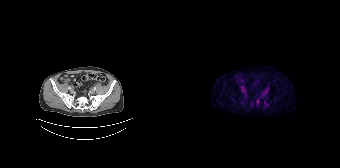
Left: CT. Right: PSMA PET, same axial level, 18F tracer. Slice 46 of 135. PET matrix 168×168, 4.1 mm in-plane voxel size. Coordinates are pixels of the whole 340×168 image, on the PET (right) panel. (showing 1 of 2 foci) Small PSMA-avid focus (2 to 4 PET voxels across) near (center x, center y): (257, 101).